Technique: Left: CT. Right: PSMA PET, same axial level, 18F tracer. PET matrix 200×200, 4.1 mm in-plane voxel size.
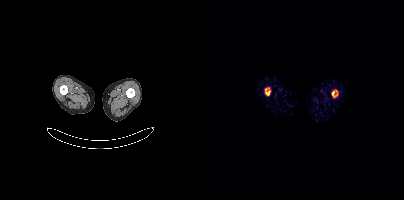
Findings: Coordinates are pixels of the whole 404×200 image, on the PET (right) panel. PSMA-avid tumor lesion bounding boxes (x1, y1, x2, y2): x1=265 y1=87 x2=270 y2=95; x1=331 y1=90 x2=337 y2=97.